Left: CT. Right: PSMA PET, same axial level, 68Ga-PSMA tracer. Acquired on Siemens Biograph 64-4R TruePoint. Slice 84 of 195. PET matrix 168×168, 4.1 mm in-plane voxel size.
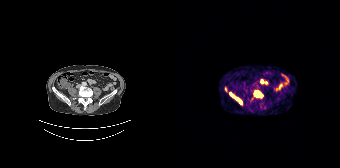
Coordinates are pixels of the whole 340×168 image, on the PET (right) panel. PSMA-avid tumor lesion bounding boxes:
| # | x0 | y0 | x1 | y1 |
|---|---|---|---|---|
| 1 | 254 | 91 | 262 | 96 |
| 2 | 230 | 92 | 241 | 104 |